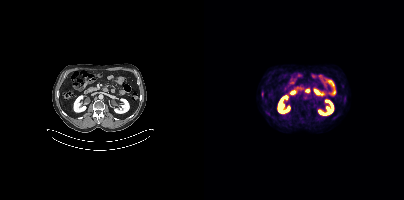
modality: PSMA PET/CT | tracer: 18F | view: axial | PET matrix: 200×200
This slice has no annotated PSMA-avid lesion.